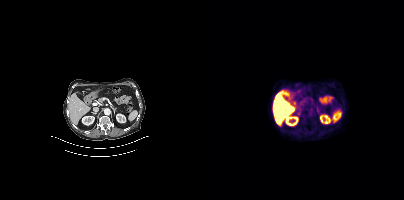
- Left: CT. Right: PSMA PET, same axial level, 18F-PSMA tracer
- acquired on Siemens Biograph mCT Flow 20
- slice position z = -1162 mm
Findings: No tumor lesions annotated on this slice.